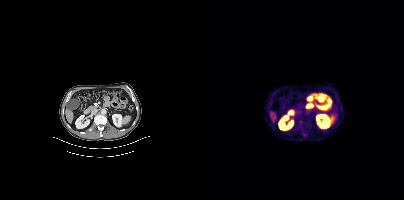
{"image_size":[404,200],"boxes_on":"pet_panel","coord_format":"x0,y0,x1,y1","lesion_bboxes":[[300,116,310,126],[302,132,307,138]],"modality":"PSMA PET/CT","view":"axial","tracer":"18F"}